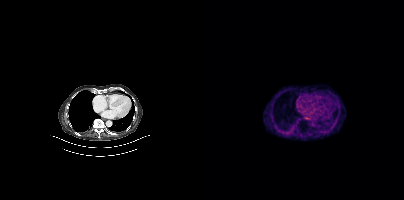
{"image_size":[404,200],"boxes_on":"pet_panel","coord_format":"x0,y0,x1,y1","psma_avid_lesions":false,"modality":"PSMA PET/CT","view":"axial","tracer":"68Ga"}